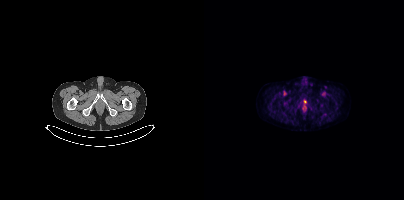
{"image_size":[404,200],"boxes_on":"pet_panel","coord_format":"x0,y0,x1,y1","partial":true,"lesion_bboxes":[],"modality":"PSMA PET/CT","view":"axial","tracer":"[18F]PSMA-1007"}